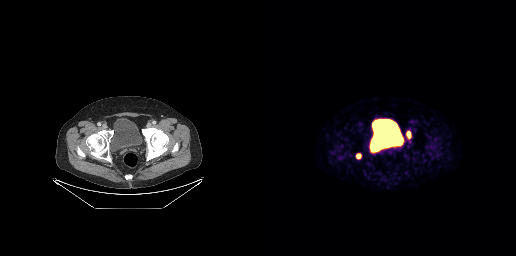
- Left: CT. Right: PSMA PET, same axial level, [68Ga]Ga-PSMA-11 tracer
- acquired on GE Discovery 690
- slice position z = -886 mm
- PET matrix 256×256, 2.7 mm in-plane voxel size
Findings: Coordinates are pixels of the whole 516×256 image, on the PET (right) panel. PSMA-avid tumor lesion bounding boxes (x0,y0,x1,y1): [407,132,410,137]; [357,154,360,158].